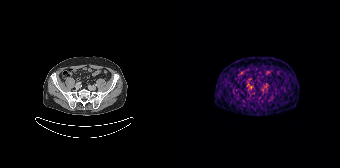
Coordinates are pixels of the whole 340×168 image, on the PET (right) panel. Small PSMA-avid focus (2 to 4 PET voxels across) near (center x, center y): (251, 87).